- Left: CT. Right: PSMA PET, same axial level, [18F]PSMA-1007 tracer
- slice position z = -884 mm
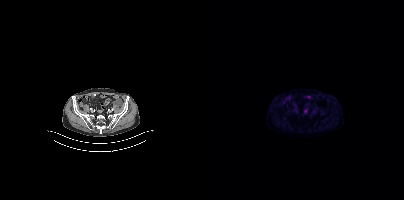
Findings: Negative for PSMA-avid disease on this slice.